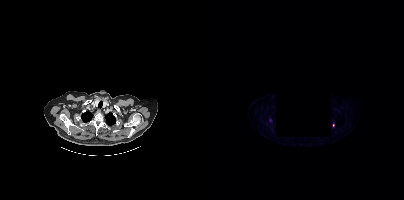
Technique: Two-panel axial: CT | PSMA PET, 18F tracer.
Note: A black rectangle in this scan is a privacy mask, not anatomy.
Findings: Coordinates are pixels of the whole 404×200 image, on the PET (right) panel. (showing 1 of 2 foci) Small PSMA-avid focus (2 to 4 PET voxels across) near (center x, center y): (333, 125).